Left: CT. Right: PSMA PET, same axial level, [68Ga]Ga-PSMA-11 tracer. Acquired on Siemens Biograph 64-4R TruePoint. Slice 133 of 195. PET matrix 168×168, 4.1 mm in-plane voxel size.
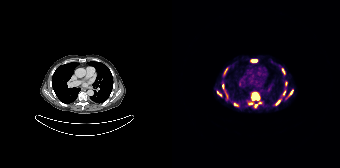
Coordinates are pixels of the whole 340×168 image, on the PET (right) panel. PSMA-avid tumor lesion bounding boxes (partial; 1 more focus not listed):
| # | x0 | y0 | x1 | y1 |
|---|---|---|---|---|
| 1 | 252 | 93 | 259 | 99 |
| 2 | 252 | 59 | 256 | 61 |
| 3 | 276 | 100 | 279 | 104 |
| 4 | 282 | 69 | 284 | 73 |
| 5 | 290 | 90 | 292 | 94 |
Small PSMA-avid foci (2 to 4 PET voxels across) near (center x, center y): (256, 105); (235, 104); (286, 83); (284, 92); (217, 92); (220, 94).